- Paired axial CT (left) and PSMA PET (right), [68Ga]Ga-PSMA-11 tracer
- slice 31 of 263
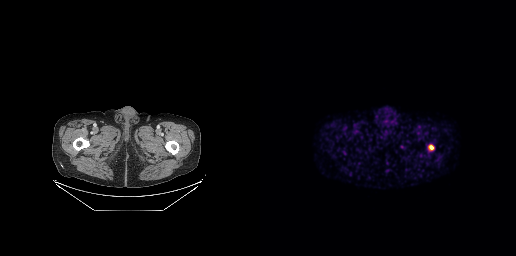
Findings: Coordinates are pixels of the whole 516×256 image, on the PET (right) panel. PSMA-avid tumor lesion bounding box (x1, y1, x2, y2): x1=429 y1=145 x2=433 y2=149.